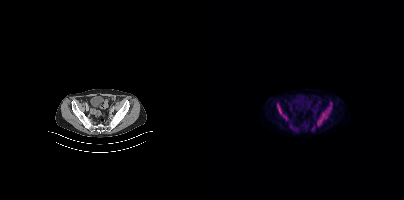
Coordinates are pixels of the whole 404×200 image, on the PET (right) panel. (showing 4 of 7 foci) PSMA-avid tumor lesion bounding boxes (x1, y1, x2, y2): x1=318 y1=113 x2=326 y2=125; x1=278 y1=109 x2=287 y2=120. Small PSMA-avid foci (2 to 4 PET voxels across) near (center x, center y): (330, 107); (327, 112).